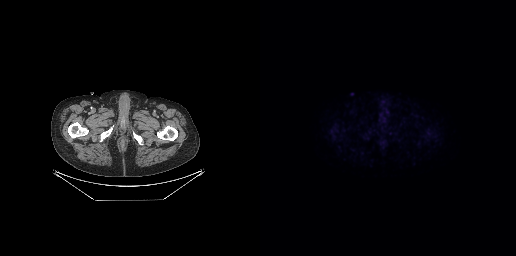
Only PSMA-avid lesion pieces thinner than 2 PET voxels on this slice (not listed). Two-panel axial: CT | PSMA PET, 18F-PSMA tracer. Acquired on GE Discovery 690. Slice position z = -785 mm. PET matrix 256×256, 2.7 mm in-plane voxel size.